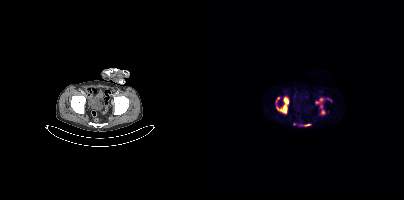
Left: CT. Right: PSMA PET, same axial level, [18F]PSMA-1007 tracer. Acquired on Siemens Biograph mCT Flow 20. Slice 85 of 409. PET matrix 200×200, 4.1 mm in-plane voxel size.
Coordinates are pixels of the whole 404×200 image, on the PET (right) panel. PSMA-avid tumor lesion bounding boxes:
| # | x0 | y0 | x1 | y1 |
|---|---|---|---|---|
| 1 | 275 | 95 | 289 | 114 |
| 2 | 315 | 98 | 325 | 114 |
| 3 | 300 | 124 | 311 | 126 |
Small PSMA-avid foci (2 to 4 PET voxels across) near (center x, center y): (329, 100); (294, 123).